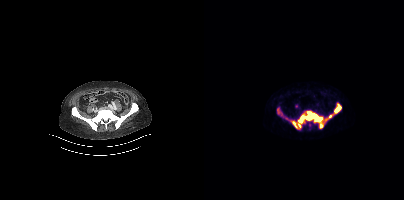
Coordinates are pixels of the whole 404×200 image, on the PET (right) panel. PSMA-avid tumor lesion bounding boxes (x0,y0,x1,y1): [290,103,341,129]; [277,109,282,115]; [284,115,288,120]. Small PSMA-avid focus (2 to 4 PET voxels across) near (center x, center y): (278, 106).
modality: PSMA PET/CT | tracer: [68Ga]Ga-PSMA-11 | view: axial